Technique: Left: CT. Right: PSMA PET, same axial level, [68Ga]Ga-PSMA-11 tracer. acquired on Siemens Biograph mCT Flow 20. slice position z = -1230 mm.
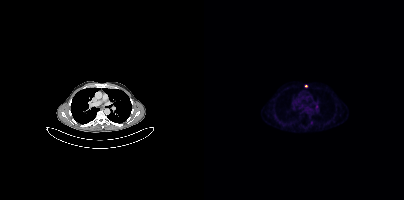
Findings: Coordinates are pixels of the whole 404×200 image, on the PET (right) panel. Small PSMA-avid focus (2 to 4 PET voxels across) near (center x, center y): (306, 86).